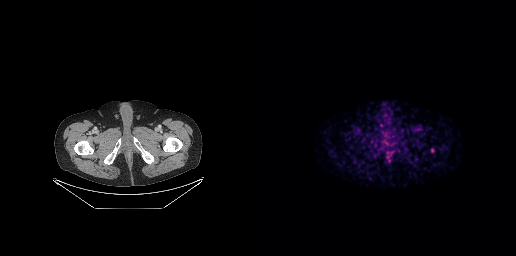
Findings: No PSMA-avid tumor lesions on this slice.
- Left: CT. Right: PSMA PET, same axial level, 68Ga tracer